Two-panel axial: CT | PSMA PET, 68Ga tracer. PET matrix 200×200, 4.1 mm in-plane voxel size.
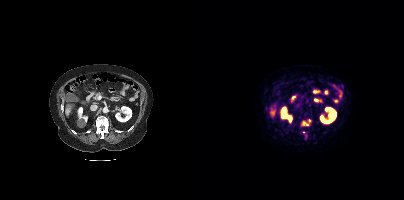
Coordinates are pixels of the whole 404×200 image, on the PET (right) panel. PSMA-avid tumor lesion bounding box (x0, y0)-(x1, y1): (302, 119)-(310, 126). Small PSMA-avid foci (2 to 4 PET voxels across) near (center x, center y): (304, 132) | (305, 135).